Paired axial CT (left) and PSMA PET (right), 68Ga tracer.
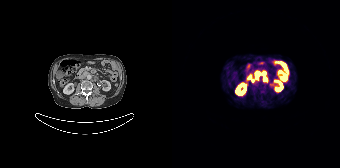
Coordinates are pixels of the whole 340×168 image, on the PET (right) panel. PSMA-avid tumor lesion bounding boxes:
| # | x0 | y0 | x1 | y1 |
|---|---|---|---|---|
| 1 | 255 | 71 | 260 | 79 |
| 2 | 263 | 77 | 267 | 81 |
Small PSMA-avid focus (2 to 4 PET voxels across) near (center x, center y): (252, 80).